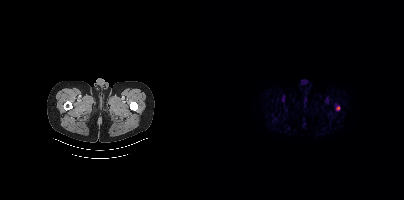
{"modality":"PSMA PET/CT","view":"axial","tracer":"18F","image_size":[404,200],"boxes_on":"pet_panel","coord_format":"x0,y0,x1,y1","lesion_bboxes":[[336,106,340,110]]}